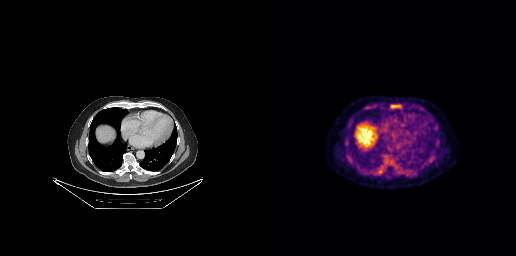
{"image_size":[516,256],"boxes_on":"pet_panel","coord_format":"x0,y0,x1,y1","lesion_bboxes":[[392,104,398,107]],"modality":"PSMA PET/CT","view":"axial","tracer":"[18F]PSMA-1007"}